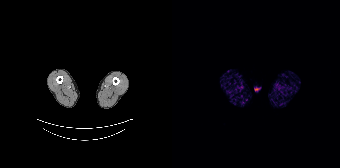
Paired axial CT (left) and PSMA PET (right), 68Ga tracer. Slice 7 of 195. Negative for PSMA-avid disease on this slice.